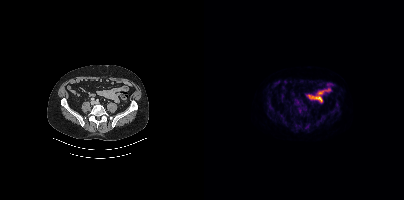
Coordinates are pixels of the whole 404×200 image, on the PET (right) panel. PSMA-avid tumor lesion bounding boxes (x0,y0,x1,y1): [296,102,305,113]; [265,98,271,108]. Small PSMA-avid foci (2 to 4 PET voxels across) near (center x, center y): (334, 110); (329, 112); (337, 105); (282, 118).
modality: PSMA PET/CT | tracer: 18F | view: axial | PET matrix: 200×200